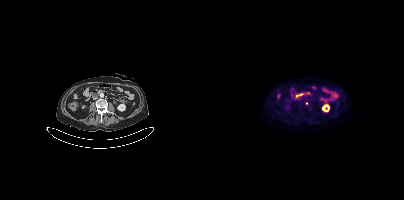
{"modality":"PSMA PET/CT","view":"axial","tracer":"18F","image_size":[404,200],"boxes_on":"pet_panel","coord_format":"x0,y0,x1,y1","lesion_bboxes":[],"small_foci_centers":[[306,103]]}